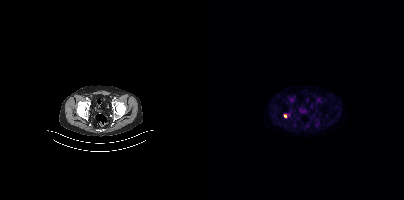
Findings: Coordinates are pixels of the whole 404×200 image, on the PET (right) panel. Small PSMA-avid foci (2 to 4 PET voxels across) near (center x, center y): (285, 116) | (288, 114).
- Left: CT. Right: PSMA PET, same axial level, 18F tracer
- slice position z = -966 mm
- PET matrix 200×200, 4.1 mm in-plane voxel size